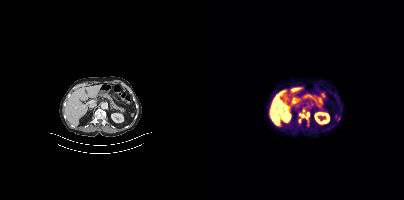
{"image_size":[404,200],"boxes_on":"pet_panel","coord_format":"x0,y0,x1,y1","lesion_bboxes":[[306,112,309,118],[299,114,304,117]],"small_foci_centers":[[299,120],[303,110]],"modality":"PSMA PET/CT","view":"axial","tracer":"[18F]PSMA-1007"}